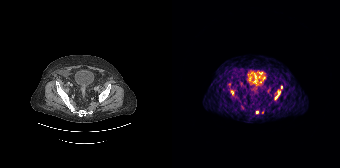
{"modality":"PSMA PET/CT","view":"axial","tracer":"68Ga-PSMA","image_size":[340,168],"boxes_on":"pet_panel","coord_format":"x0,y0,x1,y1","lesion_bboxes":[[274,91,280,99]],"small_foci_centers":[[232,92],[257,112],[262,112],[281,87]]}